modality: PSMA PET/CT | tracer: 18F | view: axial | PET matrix: 200×200
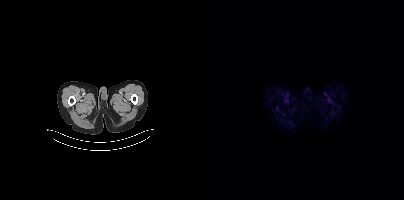
Negative for PSMA-avid disease on this slice.